- Left: CT. Right: PSMA PET, same axial level, 18F tracer
- slice position z = -485 mm
- PET matrix 200×200, 4.1 mm in-plane voxel size
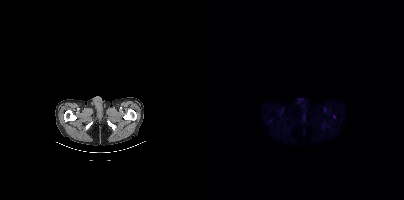
Findings: No PSMA-avid tumor lesions on this slice.